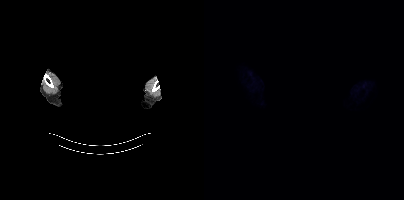
redaction: rectangular block over head set to black | modality: PSMA PET/CT | tracer: 18F | view: axial | PET matrix: 200×200
Negative for PSMA-avid disease on this slice.